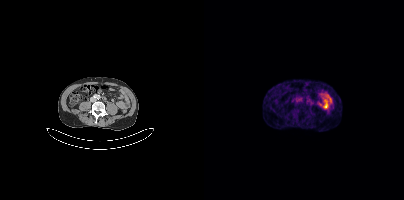
Findings: Negative for PSMA-avid disease on this slice.
- Two-panel axial: CT | PSMA PET, 68Ga-PSMA tracer
- slice 174 of 452
- PET matrix 200×200, 4.1 mm in-plane voxel size